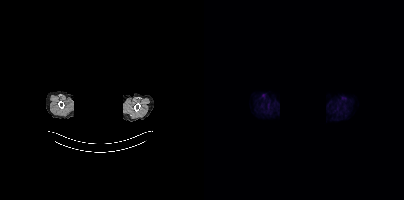
Findings: Negative for PSMA-avid disease on this slice.
- de-identified by setting a box covering the face to black before release
- Two-panel axial: CT | PSMA PET, 18F tracer
- acquired on Siemens Biograph mCT Flow 20
- slice 327 of 356